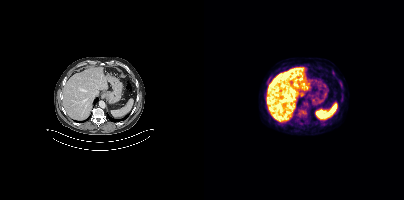
{"image_size":[404,200],"boxes_on":"pet_panel","coord_format":"x0,y0,x1,y1","lesion_bboxes":[],"small_foci_centers":[[333,72]],"modality":"PSMA PET/CT","view":"axial","tracer":"18F-PSMA"}